modality: PSMA PET/CT | tracer: 18F | view: axial
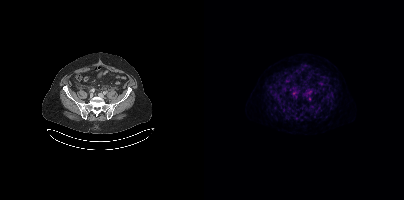
Coordinates are pixels of the whole 404×200 image, on the PET (right) panel. (showing 1 of 2 foci) Small PSMA-avid focus (2 to 4 PET voxels across) near (center x, center y): (304, 97).